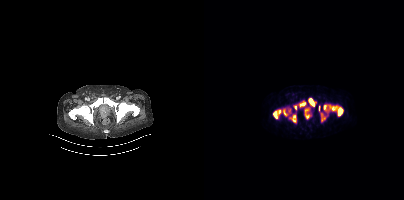
- Paired axial CT (left) and PSMA PET (right), [68Ga]Ga-PSMA-11 tracer
- slice 64 of 397
- PET matrix 200×200, 4.1 mm in-plane voxel size
Findings: This slice has no annotated PSMA-avid lesion.